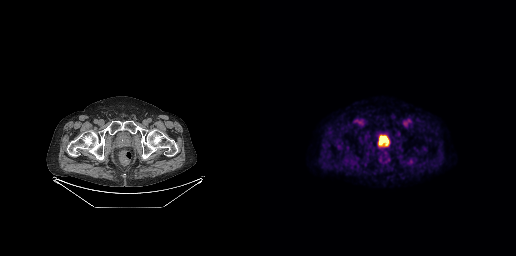
Technique: Left: CT. Right: PSMA PET, same axial level, 18F tracer. acquired on GE Discovery 690. slice position z = -681 mm.
Findings: Coordinates are pixels of the whole 516×256 image, on the PET (right) panel. PSMA-avid tumor lesion bounding box (x0,y0,x1,y1): [379,135,388,145].